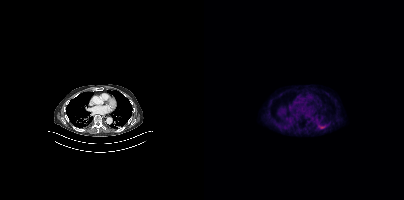
Coordinates are pixels of the whole 404×200 image, on the PET (right) panel. PSMA-avid tumor lesion bounding box (x0,y0,x1,y1): [319,125,325,128].
modality: PSMA PET/CT | tracer: 18F | view: axial